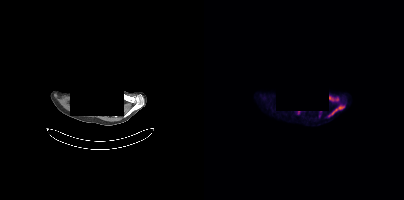
Coordinates are pixels of the whole 404×200 image, on the PET (right) panel. (showing 3 of 4 foci) PSMA-avid tumor lesion bounding boxes (x0,y0,x1,y1): [330,106,344,115] [329,96,333,100]. Small PSMA-avid focus (2 to 4 PET voxels across) near (center x, center y): (337, 99).
A rectangle over the head was blacked out to remove identifiable facial features.